Two-panel axial: CT | PSMA PET, 18F-PSMA tracer. PET matrix 256×256, 2.7 mm in-plane voxel size.
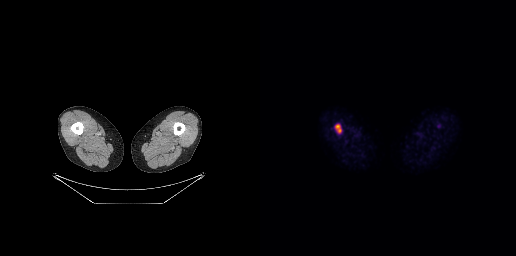
Coordinates are pixels of the whole 516×256 image, on the PET (right) panel. PSMA-avid tumor lesion bounding boxes:
| # | x0 | y0 | x1 | y1 |
|---|---|---|---|---|
| 1 | 335 | 124 | 341 | 132 |